Technique: Two-panel axial: CT | PSMA PET, [18F]PSMA-1007 tracer. acquired on Siemens Biograph mCT Flow 20. slice 301 of 344. PET matrix 200×200, 4.1 mm in-plane voxel size.
Note: De-identified by setting a box covering the face to black before release.
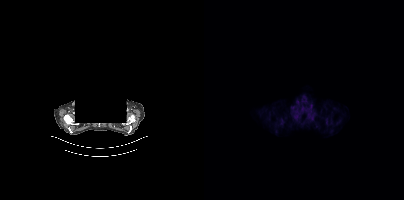
Findings: Only PSMA-avid lesion pieces thinner than 2 PET voxels on this slice (not listed).